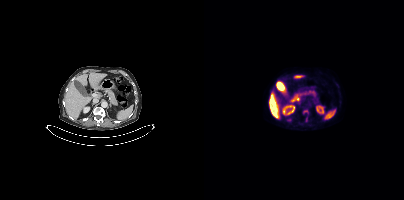
Paired axial CT (left) and PSMA PET (right), 18F tracer. Coordinates are pixels of the whole 404×200 image, on the PET (right) panel. PSMA-avid tumor lesion bounding boxes (x1, y1, x2, y2): x1=287 y1=119 x2=291 y2=121 | x1=306 y1=117 x2=307 y2=121.